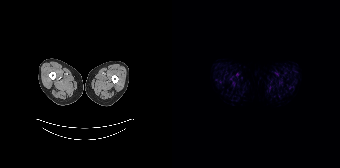
Technique: Two-panel axial: CT | PSMA PET, 18F-PSMA tracer. PET matrix 168×168, 4.1 mm in-plane voxel size.
Findings: Negative for PSMA-avid disease on this slice.